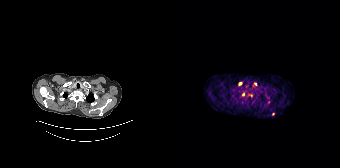
Findings: Coordinates are pixels of the whole 340×168 image, on the PET (right) panel. (showing 4 of 5 foci) Small PSMA-avid foci (2 to 4 PET voxels across) near (center x, center y): (240, 83) / (255, 84) / (273, 114) / (243, 94).
Technique: Two-panel axial: CT | PSMA PET, [68Ga]Ga-PSMA-11 tracer. slice position z = -390 mm. PET matrix 168×168, 4.1 mm in-plane voxel size.